Paired axial CT (left) and PSMA PET (right), 18F-PSMA tracer. Acquired on GE Discovery 690. Head region blanked for anonymization (face removed).
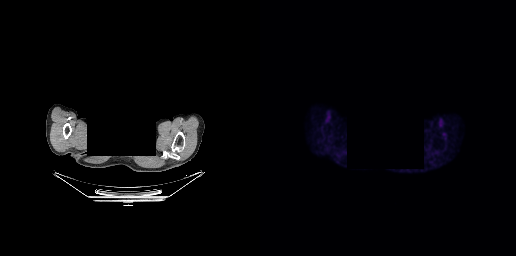
Negative for PSMA-avid disease on this slice.